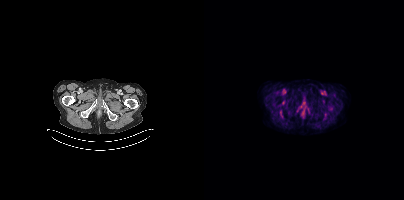
{"image_size":[404,200],"boxes_on":"pet_panel","coord_format":"x0,y0,x1,y1","psma_avid_lesions":false,"modality":"PSMA PET/CT","view":"axial","tracer":"18F"}